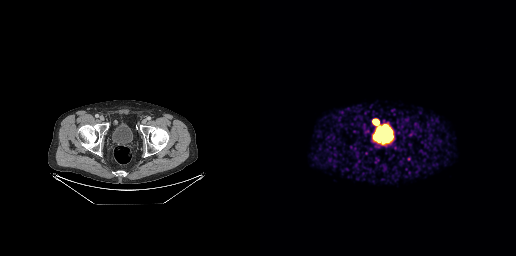
modality: PSMA PET/CT | tracer: 68Ga-PSMA | view: axial | PET matrix: 256×256
Coordinates are pixels of the whole 516×256 image, on the PET (right) panel. Small PSMA-avid focus (2 to 4 PET voxels across) near (center x, center y): (375, 121).